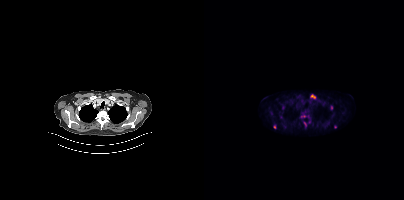
{"modality":"PSMA PET/CT","view":"axial","tracer":"18F","image_size":[404,200],"boxes_on":"pet_panel","coord_format":"x0,y0,x1,y1","partial":true,"lesion_bboxes":[[311,95,315,97]],"small_foci_centers":[[331,107],[274,127],[335,126],[304,123]]}